Two-panel axial: CT | PSMA PET, 68Ga-PSMA tracer. PET matrix 168×168, 4.1 mm in-plane voxel size.
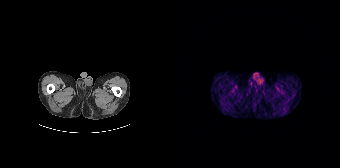
This slice has no annotated PSMA-avid lesion.